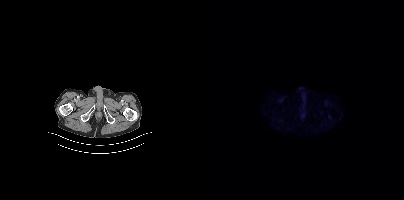
Only PSMA-avid lesion pieces thinner than 2 PET voxels on this slice (not listed).